modality: PSMA PET/CT | tracer: 68Ga | view: axial | PET matrix: 256×256
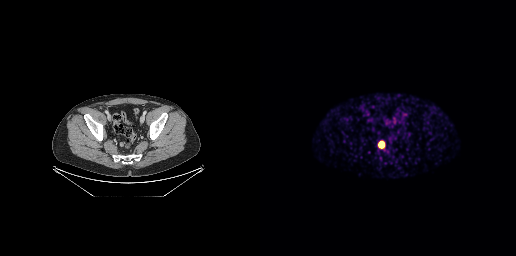
Coordinates are pixels of the whole 516×256 image, on the PET (right) panel. PSMA-avid tumor lesion bounding box (x1, y1, x2, y2): x1=379 y1=142 x2=384 y2=147.